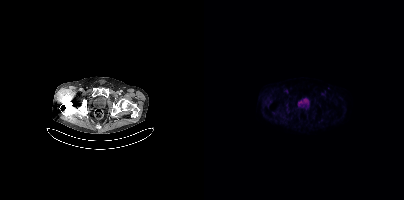
Two-panel axial: CT | PSMA PET, [18F]PSMA-1007 tracer. This slice has no annotated PSMA-avid lesion.